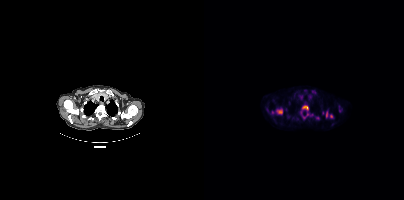
Coordinates are pixels of the whole 404×200 image, on the PET (right) panel. (showing 6 of 7 foci) PSMA-avid tumor lesion bounding boxes (x1, y1, x2, y2): x1=276 y1=109 x2=282 y2=114 / x1=302 y1=105 x2=308 y2=109 / x1=326 y1=111 x2=327 y2=117. Small PSMA-avid foci (2 to 4 PET voxels across) near (center x, center y): (331, 115) / (272, 112) / (317, 117).
modality: PSMA PET/CT | tracer: 18F-PSMA | view: axial